Paired axial CT (left) and PSMA PET (right), 68Ga tracer. Acquired on Siemens Biograph 64-4R TruePoint. PET matrix 168×168, 4.1 mm in-plane voxel size.
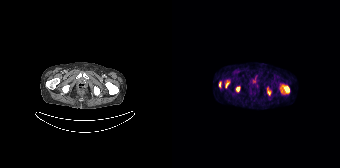
Coordinates are pixels of the whole 340×168 image, on the PET (right) panel. PSMA-avid tumor lesion bounding boxes (x1, y1, x2, y2): x1=280 y1=85 x2=289 y2=93 / x1=225 y1=80 x2=229 y2=87 / x1=236 y1=86 x2=240 y2=91 / x1=267 y1=88 x2=270 y2=95 / x1=219 y1=82 x2=221 y2=87.